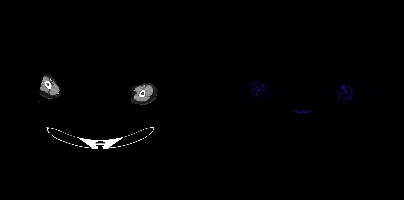
This slice has no annotated PSMA-avid lesion. The face region was removed for patient privacy by blanking a rectangle over the head. Paired axial CT (left) and PSMA PET (right), 18F-PSMA tracer.